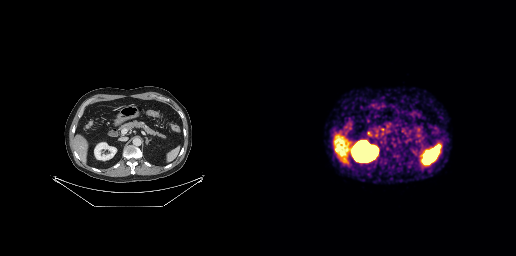
Negative for PSMA-avid disease on this slice.